A rectangular block over the head has been blanked out for de-identification. Paired axial CT (left) and PSMA PET (right), 68Ga-PSMA tracer. PET matrix 168×168, 4.1 mm in-plane voxel size.
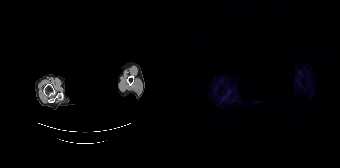
No tumor lesions annotated on this slice.